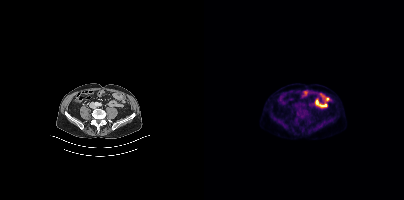
modality: PSMA PET/CT | tracer: 18F-PSMA | view: axial | PET matrix: 200×200
This slice has no annotated PSMA-avid lesion.